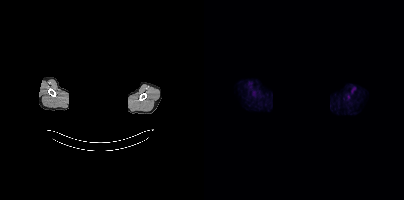
{"modality":"PSMA PET/CT","view":"axial","tracer":"18F-PSMA","image_size":[404,200],"boxes_on":"pet_panel","coord_format":"x0,y0,x1,y1","deidentification":"privacy mask over head","lesion_bboxes":[],"small_foci_centers":[[348,96]]}